Left: CT. Right: PSMA PET, same axial level, 18F tracer. Slice position z = -871 mm.
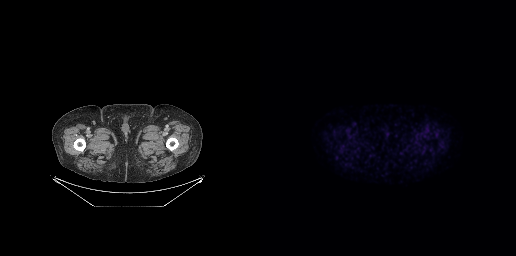
No PSMA-avid tumor lesions on this slice.